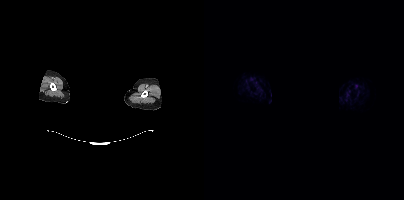
Findings: Negative for PSMA-avid disease on this slice.
- Paired axial CT (left) and PSMA PET (right), [18F]PSMA-1007 tracer
- acquired on Siemens Biograph mCT Flow 20
- slice position z = -41 mm
- PET matrix 200×200, 4.1 mm in-plane voxel size
- de-identified by setting a box covering the face to black before release